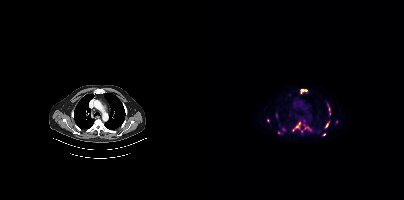
{"modality":"PSMA PET/CT","view":"axial","tracer":"[18F]PSMA-1007","image_size":[404,200],"boxes_on":"pet_panel","coord_format":"x0,y0,x1,y1","partial":true,"lesion_bboxes":[[296,122,300,128],[301,89,306,93],[326,122,329,127]],"small_foci_centers":[[276,115],[324,134]]}